Technique: Paired axial CT (left) and PSMA PET (right), 18F-PSMA tracer. acquired on Siemens Biograph mCT Flow 20.
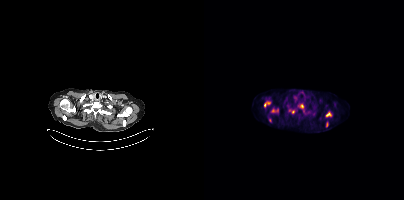
Findings: Coordinates are pixels of the whole 404×200 image, on the PET (right) panel. (showing 6 of 8 foci) PSMA-avid tumor lesion bounding boxes (x0,y0,x1,y1): [326,111,331,116] [264,102,270,106] [300,104,303,108] [326,122,327,126]. Small PSMA-avid foci (2 to 4 PET voxels across) near (center x, center y): (272, 109) (293, 111).